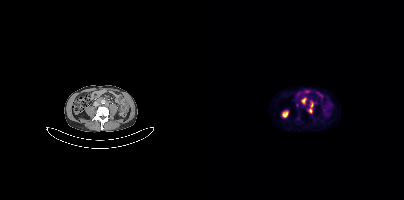
Two-panel axial: CT | PSMA PET, [68Ga]Ga-PSMA-11 tracer. Slice 136 of 409. PET matrix 200×200, 4.1 mm in-plane voxel size. Coordinates are pixels of the whole 404×200 image, on the PET (right) panel. PSMA-avid tumor lesion bounding boxes (x0, y0)-(x1, y1): (308, 101)-(313, 113); (301, 98)-(306, 104). Small PSMA-avid focus (2 to 4 PET voxels across) near (center x, center y): (297, 105).